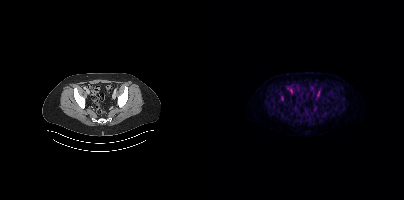
Coordinates are pixels of the whole 404×200 image, on the PET (right) panel. Small PSMA-avid focus (2 to 4 PET voxels across) near (center x, center y): (282, 98). Left: CT. Right: PSMA PET, same axial level, 18F-PSMA tracer. Acquired on Siemens Biograph mCT Flow 20. Slice 104 of 442. PET matrix 200×200, 4.1 mm in-plane voxel size.